Paired axial CT (left) and PSMA PET (right), 18F-PSMA tracer. Acquired on Siemens Biograph mCT Flow 20.
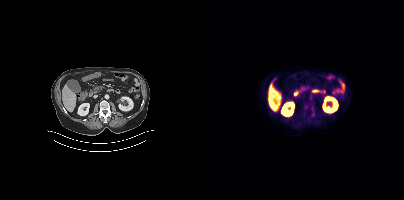
Coordinates are pixels of the whole 404×200 image, on the PET (right) panel. PSMA-avid tumor lesion bounding box (x0, y0)-(x1, y1): (304, 105)-(306, 109).